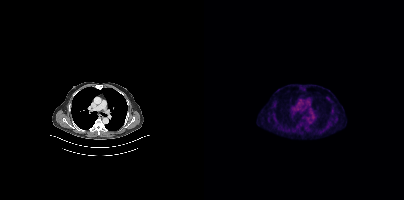
This slice has no annotated PSMA-avid lesion. Two-panel axial: CT | PSMA PET, 18F-PSMA tracer. Acquired on Siemens Biograph mCT Flow 20. Slice 281 of 387.